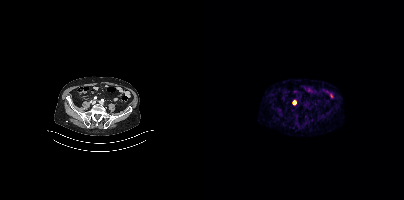
Coordinates are pixels of the whole 404×200 image, on the PET (right) panel. Small PSMA-avid focus (2 to 4 PET voxels across) near (center x, center y): (294, 102).